Left: CT. Right: PSMA PET, same axial level, 68Ga-PSMA tracer. Slice 39 of 389.
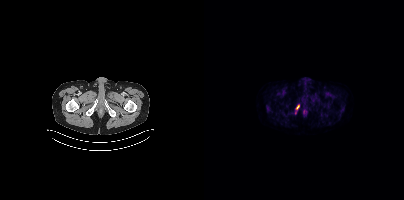
Coordinates are pixels of the whole 404×200 image, on the PET (right) panel. PSMA-avid tumor lesion bounding boxes:
| # | x0 | y0 | x1 | y1 |
|---|---|---|---|---|
| 1 | 296 | 104 | 299 | 109 |